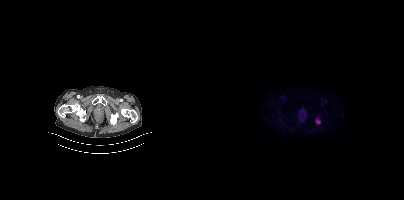
Coordinates are pixels of the whole 404×200 image, on the PET (right) panel. PSMA-avid tumor lesion bounding box (x0, y0)-(x1, y1): (316, 119)-(320, 124).